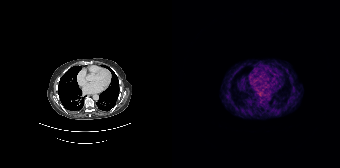
- Paired axial CT (left) and PSMA PET (right), 68Ga-PSMA tracer
- acquired on Siemens Biograph 64-4R TruePoint
Findings: No tumor lesions annotated on this slice.